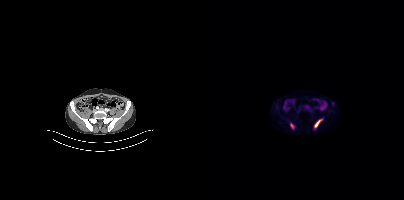
- Left: CT. Right: PSMA PET, same axial level, 18F-PSMA tracer
Findings: Coordinates are pixels of the whole 404×200 image, on the PET (right) panel. PSMA-avid tumor lesion bounding boxes (x0, y0)-(x1, y1): (314, 119)-(322, 127) | (290, 123)-(294, 128).